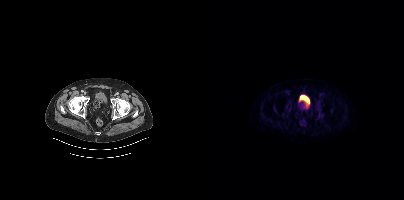
Findings: Coordinates are pixels of the whole 404×200 image, on the PET (right) panel. PSMA-avid tumor lesion bounding boxes (x1, y1, x2, y2): x1=285 y1=104 x2=290 y2=110; x1=318 y1=113 x2=323 y2=118; x1=315 y1=100 x2=320 y2=105.
- Paired axial CT (left) and PSMA PET (right), [18F]PSMA-1007 tracer
- slice position z = -1375 mm